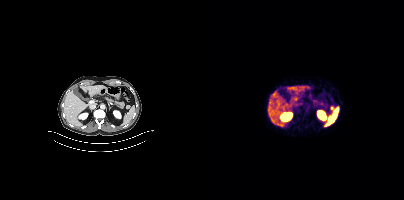
modality: PSMA PET/CT | tracer: 68Ga-PSMA | view: axial | PET matrix: 200×200
Coordinates are pixels of the whole 404×200 image, on the PET (right) panel. PSMA-avid tumor lesion bounding box (x0, y0)-(x1, y1): (330, 106)-(334, 109).